modality: PSMA PET/CT | tracer: 68Ga | view: axial | PET matrix: 168×168
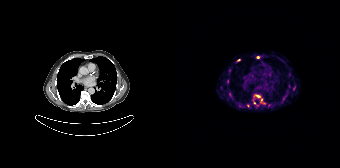
Coordinates are pixels of the whole 340×168 image, on the PET (right) panel. (showing 6 of 9 foci) PSMA-avid tumor lesion bounding box (x0, y0)-(x1, y1): (255, 95)-(260, 97). Small PSMA-avid foci (2 to 4 PET voxels across) near (center x, center y): (238, 60) / (261, 100) / (257, 57) / (254, 102) / (293, 88).